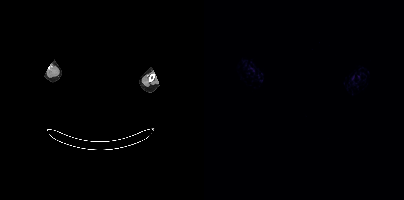
Findings: No tumor lesions annotated on this slice.
- Two-panel axial: CT | PSMA PET, 18F tracer
- acquired on Siemens Biograph mCT Flow 20
- any black rectangle over the head is a privacy mask, not anatomy